Left: CT. Right: PSMA PET, same axial level, 18F tracer. PET matrix 200×200, 4.1 mm in-plane voxel size.
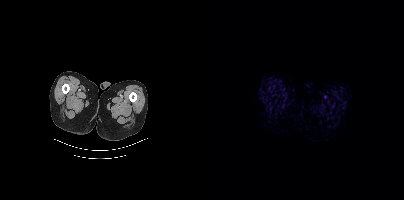
This slice has no annotated PSMA-avid lesion.